Left: CT. Right: PSMA PET, same axial level, 18F tracer. Acquired on Siemens Biograph mCT Flow 20. PET matrix 200×200, 4.1 mm in-plane voxel size.
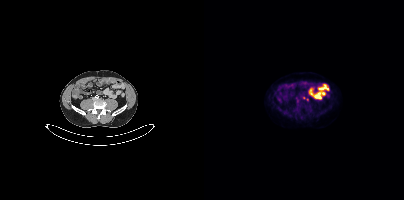
Coordinates are pixels of the whole 404×200 image, on the PET (right) panel. (showing 1 of 2 foci) Small PSMA-avid focus (2 to 4 PET voxels across) near (center x, center y): (303, 97).